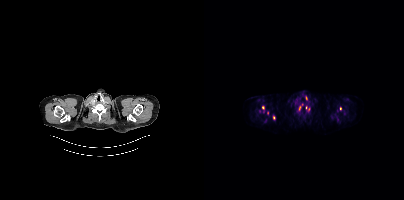
Two-panel axial: CT | PSMA PET, 18F-PSMA tracer. Slice position z = -350 mm. Coordinates are pixels of the whole 404×200 image, on the PET (right) panel. (showing 3 of 5 foci) Small PSMA-avid foci (2 to 4 PET voxels across) near (center x, center y): (263, 107), (340, 108), (273, 117).